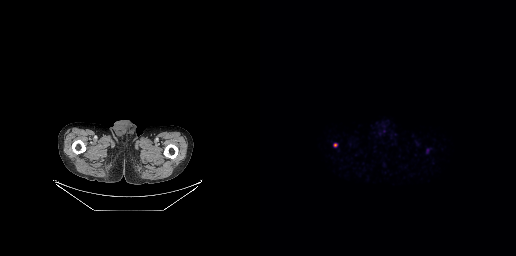
Coordinates are pixels of the whole 516×256 image, on the PET (right) panel. (showing 1 of 2 foci) Small PSMA-avid focus (2 to 4 PET voxels across) near (center x, center y): (335, 144).